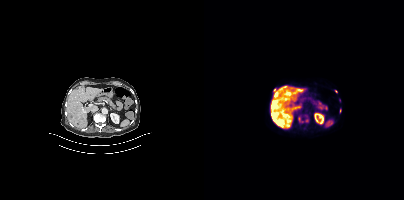
Paired axial CT (left) and PSMA PET (right), [18F]PSMA-1007 tracer. Acquired on Siemens Biograph mCT Flow 20. PET matrix 200×200, 4.1 mm in-plane voxel size.
Coordinates are pixels of the whole 404×200 image, on the PET (right) panel. PSMA-avid tumor lesion bounding boxes (partial; 1 more focus not listed):
| # | x0 | y0 | x1 | y1 |
|---|---|---|---|---|
| 1 | 286 | 90 | 291 | 95 |
| 2 | 298 | 88 | 302 | 92 |
| 3 | 274 | 118 | 278 | 122 |
| 4 | 274 | 89 | 278 | 95 |
| 5 | 272 | 113 | 275 | 117 |
Small PSMA-avid focus (2 to 4 PET voxels across) near (center x, center y): (336, 91).